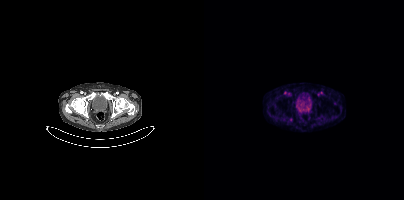
{"modality":"PSMA PET/CT","view":"axial","tracer":"18F-PSMA","image_size":[404,200],"boxes_on":"pet_panel","coord_format":"x0,y0,x1,y1","psma_avid_lesions":false}